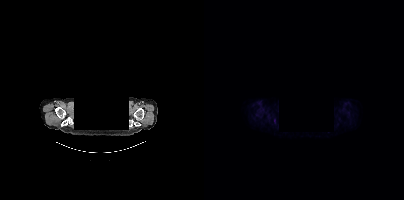
Coordinates are pixels of the whole 404×200 image, on the PET (right) panel. PSMA-avid tumor lesion bounding box (x1, y1, x2, y2): x1=274 y1=119 x2=275 y2=123. Left: CT. Right: PSMA PET, same axial level, 18F-PSMA tracer. Slice position z = -985 mm. An anonymization step blacked out a rectangle over the head in this scan.